Technique: Left: CT. Right: PSMA PET, same axial level, [68Ga]Ga-PSMA-11 tracer.
Note: De-identified by setting a box covering the face to black before release.
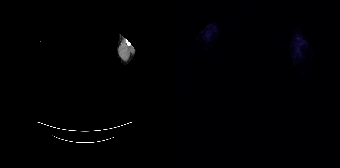
Findings: Negative for PSMA-avid disease on this slice.